Two-panel axial: CT | PSMA PET, [18F]PSMA-1007 tracer. PET matrix 256×256, 2.7 mm in-plane voxel size.
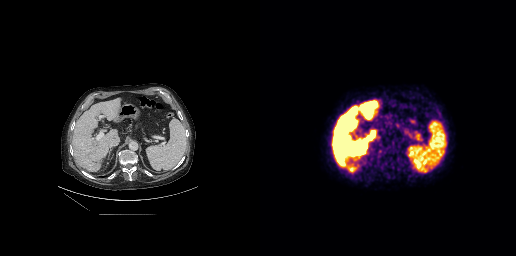
Coordinates are pixels of the whole 516×256 image, on the PET (right) panel. (showing 4 of 7 foci) PSMA-avid tumor lesion bounding boxes (x1, y1, x2, y2): x1=378 y1=148 x2=388 y2=157 / x1=434 y1=107 x2=442 y2=118 / x1=380 y1=160 x2=388 y2=170. Small PSMA-avid focus (2 to 4 PET voxels across) near (center x, center y): (390, 158).